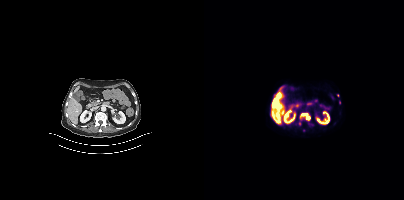
{"modality":"PSMA PET/CT","view":"axial","tracer":"18F-PSMA","image_size":[404,200],"boxes_on":"pet_panel","coord_format":"x0,y0,x1,y1","partial":true,"lesion_bboxes":[[301,113,310,119],[272,101,277,106]],"small_foci_centers":[[337,95]]}